Paired axial CT (left) and PSMA PET (right), 18F tracer. Slice position z = -1235 mm. PET matrix 168×168, 4.1 mm in-plane voxel size.
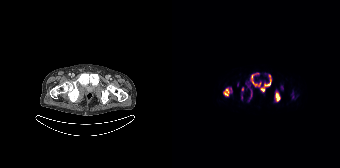
Coordinates are pixels of the whole 340×168 image, on the PET (right) panel. (showing 8 of 9 foci) PSMA-avid tumor lesion bounding boxes (x1, y1, x2, y2): x1=248 y1=73 x2=261 y2=87 | x1=223 y1=87 x2=232 y2=96 | x1=274 y1=91 x2=280 y2=101 | x1=264 y1=74 x2=271 y2=87 | x1=291 y1=91 x2=294 y2=98 | x1=250 y1=90 x2=252 y2=98 | x1=245 y1=82 x2=250 y2=86. Small PSMA-avid focus (2 to 4 PET voxels across) near (center x, center y): (242, 88).